- Two-panel axial: CT | PSMA PET, [18F]PSMA-1007 tracer
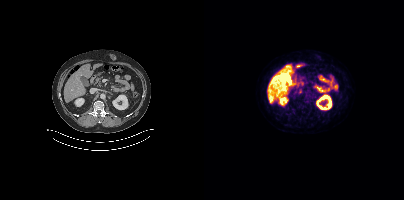
Findings: No PSMA-avid tumor lesions on this slice.